Two-panel axial: CT | PSMA PET, [18F]PSMA-1007 tracer. Acquired on Siemens Biograph mCT Flow 20.
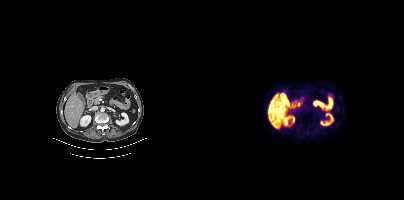
No tumor lesions annotated on this slice.